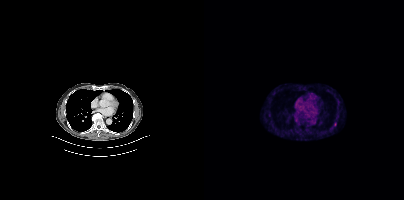
{"image_size":[404,200],"boxes_on":"pet_panel","coord_format":"x0,y0,x1,y1","lesion_bboxes":[[334,122,336,126]],"modality":"PSMA PET/CT","view":"axial","tracer":"18F"}